- Two-panel axial: CT | PSMA PET, [18F]PSMA-1007 tracer
- slice position z = -1175 mm
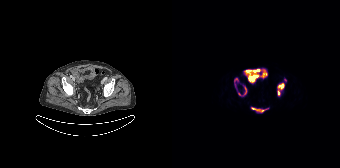
Findings: Coordinates are pixels of the whole 340×168 image, on the PET (right) panel. PSMA-avid tumor lesion bounding boxes (x0,y0,x1,y1): [277,83,284,95]; [251,107,268,112]; [238,85,247,96]; [234,78,238,86]. Small PSMA-avid focus (2 to 4 PET voxels across) near (center x, center y): (285, 80).